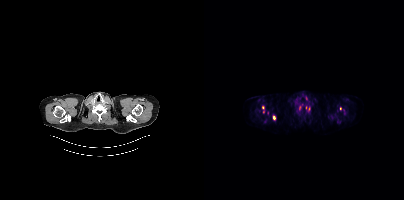
modality: PSMA PET/CT | tracer: [18F]PSMA-1007 | view: axial
Coordinates are pixels of the whole 404×200 image, on the PET (right) panel. Small PSMA-avid foci (2 to 4 PET voxels across) near (center x, center y): (274, 117) | (262, 107) | (340, 108).